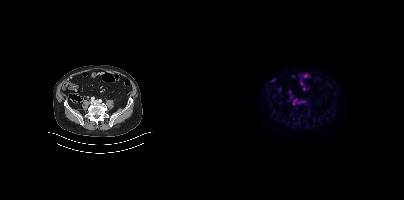
Two-panel axial: CT | PSMA PET, [18F]PSMA-1007 tracer. Acquired on Siemens Biograph mCT Flow 20. Slice 157 of 466. Only PSMA-avid lesion pieces thinner than 2 PET voxels on this slice (not listed).